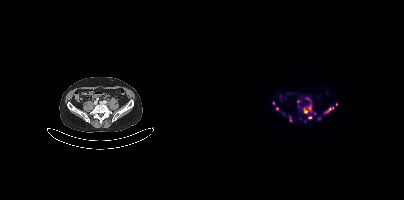
Findings: Coordinates are pixels of the whole 404×200 image, on the PET (right) panel. (showing 10 of 12 foci) PSMA-avid tumor lesion bounding boxes (x0,y0,x1,y1): [304,105,311,112]; [326,107,333,112]; [305,97,309,100]; [290,117,291,121]. Small PSMA-avid foci (2 to 4 PET voxels across) near (center x, center y): (319, 118); (277, 108); (298, 101); (336, 104); (273, 103); (283, 113).
Technique: Left: CT. Right: PSMA PET, same axial level, 18F-PSMA tracer. slice position z = 18 mm.